Left: CT. Right: PSMA PET, same axial level, 18F-PSMA tracer. Slice 276 of 450.
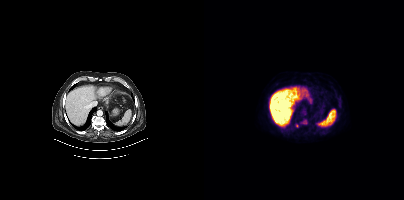
Coordinates are pixels of the whole 404×200 image, on the PET (right) panel. (showing 1 of 3 foci) Small PSMA-avid focus (2 to 4 PET voxels across) near (center x, center y): (297, 125).